Technique: Paired axial CT (left) and PSMA PET (right), 18F-PSMA tracer. acquired on GE Discovery 690. PET matrix 256×256, 2.7 mm in-plane voxel size.
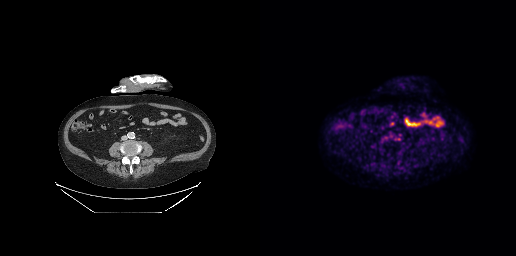
Findings: Coordinates are pixels of the whole 516×256 image, on the PET (right) panel. Small PSMA-avid focus (2 to 4 PET voxels across) near (center x, center y): (398, 138).